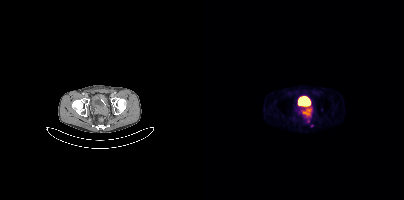
Technique: Paired axial CT (left) and PSMA PET (right), 68Ga-PSMA tracer.
Findings: Coordinates are pixels of the whole 404×200 image, on the PET (right) panel. PSMA-avid tumor lesion bounding box (x0, y0)-(x1, y1): (302, 107)-(311, 116).